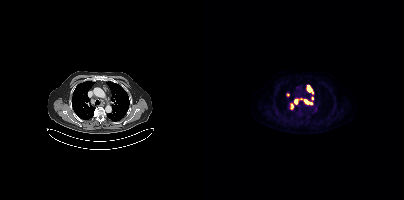
Findings: Coordinates are pixels of the whole 404×200 image, on the PET (right) panel. PSMA-avid tumor lesion bounding box (x0,y0,x1,y1): [304,99,312,104]. Small PSMA-avid focus (2 to 4 PET voxels across) near (center x, center y): (296, 101).
- Left: CT. Right: PSMA PET, same axial level, 18F tracer
- slice 305 of 419